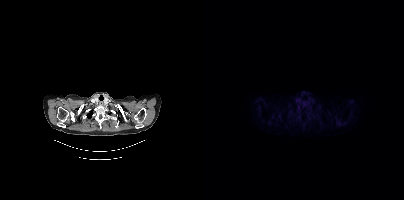
{"modality":"PSMA PET/CT","view":"axial","tracer":"18F","image_size":[404,200],"boxes_on":"pet_panel","coord_format":"x0,y0,x1,y1","lesion_bboxes":[],"small_foci_centers":[[298,107]]}